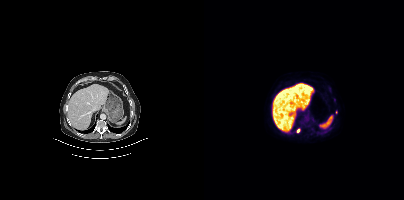
Technique: Paired axial CT (left) and PSMA PET (right), 18F tracer. acquired on Siemens Biograph mCT Flow 20. slice 239 of 401.
Findings: Coordinates are pixels of the whole 404×200 image, on the PET (right) panel. (showing 1 of 2 foci) Small PSMA-avid focus (2 to 4 PET voxels across) near (center x, center y): (298, 130).